Any black rectangle over the head is a privacy mask, not anatomy. Paired axial CT (left) and PSMA PET (right), 18F-PSMA tracer.
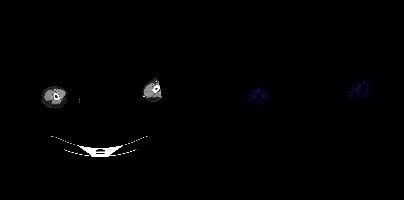
No tumor lesions annotated on this slice.